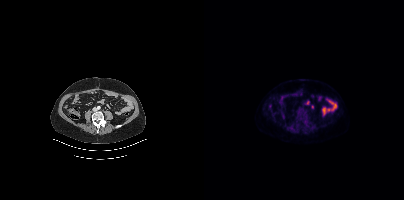
Negative for PSMA-avid disease on this slice.
modality: PSMA PET/CT | tracer: 18F | view: axial